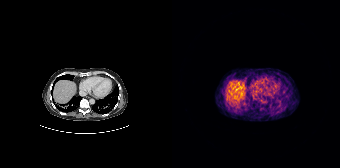
Findings: No tumor lesions annotated on this slice.
- Left: CT. Right: PSMA PET, same axial level, 68Ga-PSMA tracer
- slice position z = -354 mm
- PET matrix 168×168, 4.1 mm in-plane voxel size